- facial anatomy redacted by setting a rectangular region of the head to black
- Left: CT. Right: PSMA PET, same axial level, [68Ga]Ga-PSMA-11 tracer
- slice position z = -277 mm
- PET matrix 256×256, 2.7 mm in-plane voxel size
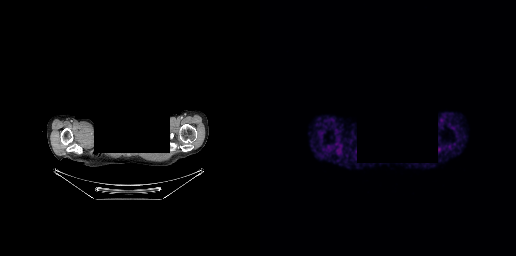
Findings: Negative for PSMA-avid disease on this slice.